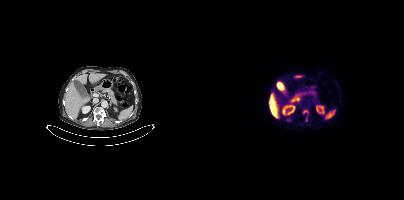
Paired axial CT (left) and PSMA PET (right), 18F tracer. Acquired on Siemens Biograph mCT Flow 20. Slice position z = 62 mm. PET matrix 200×200, 4.1 mm in-plane voxel size. Coordinates are pixels of the whole 404×200 image, on the PET (right) panel. PSMA-avid tumor lesion bounding box (x1, y1, x2, y2): x1=305 y1=114 x2=308 y2=121. Small PSMA-avid foci (2 to 4 PET voxels across) near (center x, center y): (288, 120) / (305, 111).